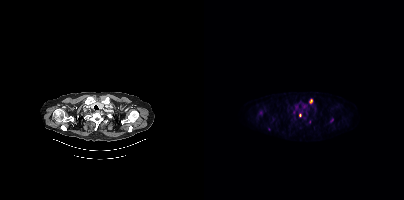
Coordinates are pixels of the whole 404×200 image, on the PET (right) panel. (showing 5 of 7 foci) Small PSMA-avid foci (2 to 4 PET voxels across) near (center x, center y): (310, 100) / (300, 115) / (331, 120) / (309, 121) / (273, 119).